- Left: CT. Right: PSMA PET, same axial level, [18F]PSMA-1007 tracer
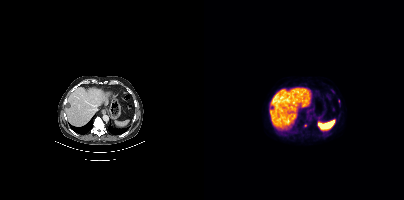
Findings: Coordinates are pixels of the whole 404×200 image, on the PET (right) panel. (showing 1 of 2 foci) Small PSMA-avid focus (2 to 4 PET voxels across) near (center x, center y): (305, 125).